Paired axial CT (left) and PSMA PET (right), 18F-PSMA tracer. PET matrix 200×200, 4.1 mm in-plane voxel size.
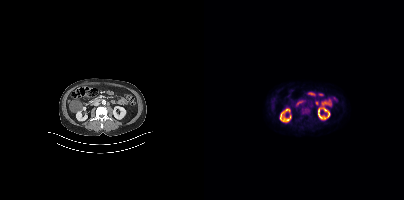
This slice has no annotated PSMA-avid lesion.